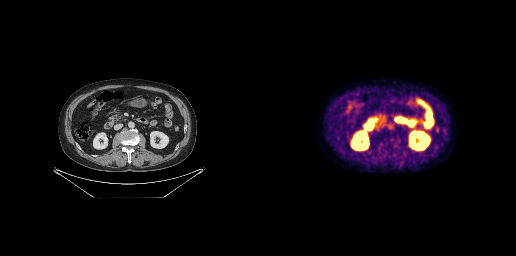
{"modality":"PSMA PET/CT","view":"axial","tracer":"18F-PSMA","image_size":[516,256],"boxes_on":"pet_panel","coord_format":"x0,y0,x1,y1","psma_avid_lesions":false}